Left: CT. Right: PSMA PET, same axial level, 68Ga-PSMA tracer. Slice 42 of 263.
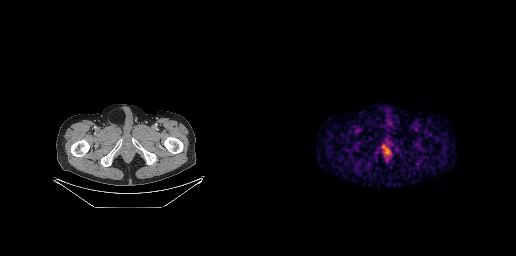
Only PSMA-avid lesion pieces thinner than 2 PET voxels on this slice (not listed).